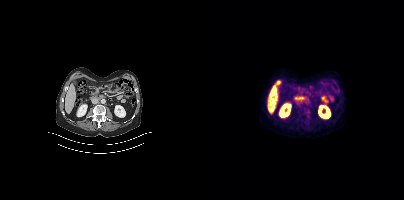
Negative for PSMA-avid disease on this slice.
modality: PSMA PET/CT | tracer: 18F | view: axial | PET matrix: 200×200